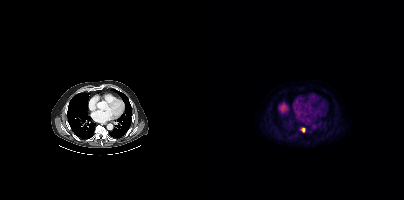
Paired axial CT (left) and PSMA PET (right), 18F-PSMA tracer. Acquired on Siemens Biograph mCT Flow 20. PET matrix 200×200, 4.1 mm in-plane voxel size. Coordinates are pixels of the whole 404×200 image, on the PET (right) panel. Small PSMA-avid focus (2 to 4 PET voxels across) near (center x, center y): (303, 129).